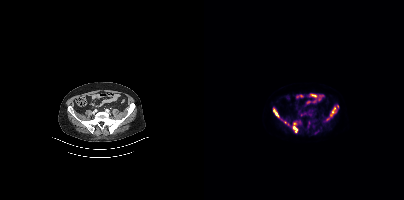
Coordinates are pixels of the whole 404×200 image, on the PET (right) panel. (showing 4 of 7 foci) PSMA-avid tumor lesion bounding boxes (x0,y0,x1,y1): [273,109,278,117] [293,126,297,132] [331,107,335,115]. Small PSMA-avid focus (2 to 4 PET voxels across) near (center x, center y): (294, 123). Paired axial CT (left) and PSMA PET (right), 18F-PSMA tracer.